Paired axial CT (left) and PSMA PET (right), 68Ga tracer. Slice 16 of 444. PET matrix 200×200, 4.1 mm in-plane voxel size.
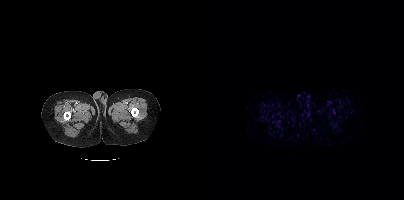
Negative for PSMA-avid disease on this slice.